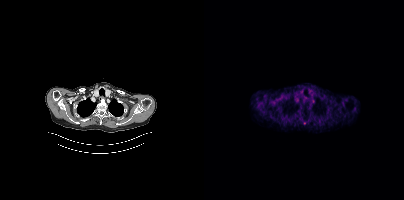
{"modality":"PSMA PET/CT","view":"axial","tracer":"[18F]PSMA-1007","image_size":[404,200],"boxes_on":"pet_panel","coord_format":"x0,y0,x1,y1","lesion_bboxes":[],"small_foci_centers":[[304,123]]}